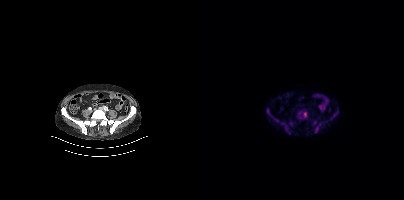
{"modality":"PSMA PET/CT","view":"axial","tracer":"[18F]PSMA-1007","image_size":[404,200],"boxes_on":"pet_panel","coord_format":"x0,y0,x1,y1","partial":true,"lesion_bboxes":[[297,111,307,119],[281,122,290,134],[267,108,279,122],[315,122,321,133],[331,112,338,119],[289,121,293,126],[314,120,316,125]]}